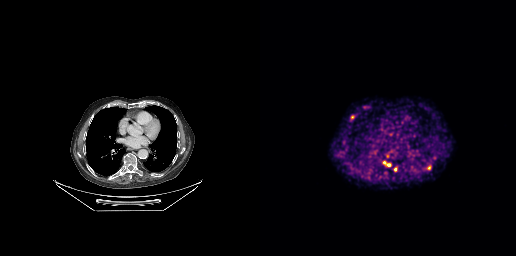
modality: PSMA PET/CT | tracer: [68Ga]Ga-PSMA-11 | view: axial | PET matrix: 256×256
Coordinates are pixels of the whole 516×256 image, on the PET (right) panel. PSMA-avid tumor lesion bounding boxes (x0,y0,x1,y1): [383,161,391,166], [394,167,396,171]. Small PSMA-avid foci (2 to 4 PET voxels across) near (center x, center y): (429, 168), (352, 116), (387, 155).